Left: CT. Right: PSMA PET, same axial level, [68Ga]Ga-PSMA-11 tracer. Acquired on Siemens Biograph mCT Flow 20.
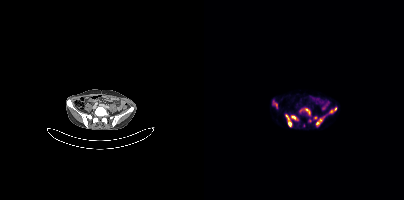
Coordinates are pixels of the whole 404×200 image, on the PET (right) panel. (showing 9 of 13 foci) PSMA-avid tumor lesion bounding boxes (x0,y0,x1,y1): [288,121,291,126] [291,116,295,119] [274,103,277,107] [306,109,309,113] [286,115,289,119]. Small PSMA-avid foci (2 to 4 PET voxels across) near (center x, center y): (335, 108) (331, 111) (317, 123) (315, 117).